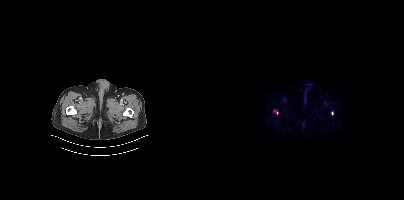
Coordinates are pixels of the whole 404×200 image, on the PET (right) panel. (showing 2 of 3 foci) Small PSMA-avid foci (2 to 4 PET voxels across) near (center x, center y): (332, 112), (274, 110).
modality: PSMA PET/CT | tracer: 18F | view: axial